Paired axial CT (left) and PSMA PET (right), 18F tracer. Acquired on Siemens Biograph mCT Flow 20. Slice 287 of 407.
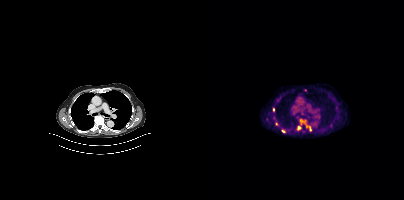
Coordinates are pixels of the whole 404×200 image, on the PET (right) panel. PSMA-avid tumor lesion bounding boxes (partial; 1 more focus not listed):
| # | x0 | y0 | x1 | y1 |
|---|---|---|---|---|
| 1 | 306 | 125 | 311 | 131 |
| 2 | 300 | 120 | 304 | 122 |
Small PSMA-avid foci (2 to 4 PET voxels across) near (center x, center y): (298, 127); (283, 131); (273, 109); (276, 123).